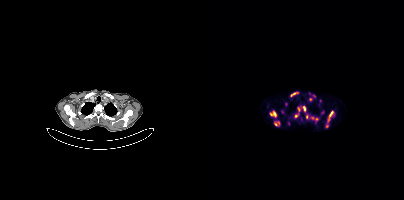
Coordinates are pixels of the whole 404×200 image, on the PET (right) panel. (showing 14 of 17 foci) PSMA-avid tumor lesion bounding boxes (x0,y0,x1,y1): [270,110,276,117], [328,111,333,121], [310,116,317,120], [274,121,279,125], [290,93,296,96], [303,106,305,110], [306,114,307,118]. Small PSMA-avid foci (2 to 4 PET voxels across) near (center x, center y): (282, 111), (286, 103), (310, 99), (327, 126), (295, 115), (314, 95), (288, 123).
modality: PSMA PET/CT | tracer: 68Ga | view: axial | PET matrix: 200×200